Technique: Two-panel axial: CT | PSMA PET, 18F tracer.
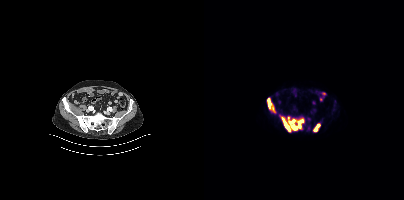
Findings: Coordinates are pixels of the whole 404×200 image, on the PET (right) panel. PSMA-avid tumor lesion bounding boxes (x1, y1, x2, y2): x1=280 y1=115 x2=303 y2=131 / x1=267 y1=98 x2=275 y2=112 / x1=314 y1=124 x2=319 y2=131.